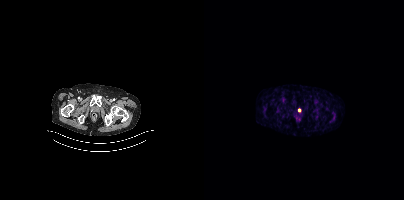
This slice has no annotated PSMA-avid lesion.